Two-panel axial: CT | PSMA PET, [18F]PSMA-1007 tracer. Slice 123 of 454. PET matrix 200×200, 4.1 mm in-plane voxel size.
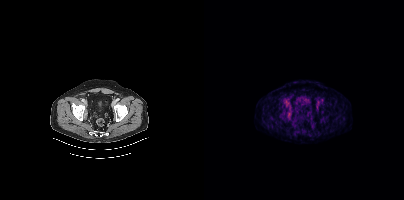
Only PSMA-avid lesion pieces thinner than 2 PET voxels on this slice (not listed).